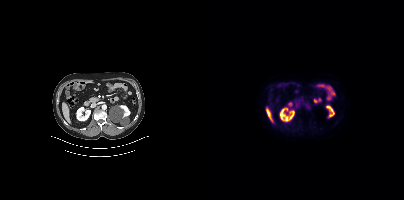
No tumor lesions annotated on this slice.